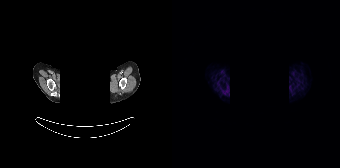
Findings: This slice has no annotated PSMA-avid lesion.
Technique: Two-panel axial: CT | PSMA PET, 68Ga-PSMA tracer. acquired on Siemens Biograph 64-4R TruePoint. slice position z = -105 mm.
Note: De-identified by setting a box covering the face to black before release.